Left: CT. Right: PSMA PET, same axial level, 18F tracer. Slice 97 of 397. PET matrix 200×200, 4.1 mm in-plane voxel size.
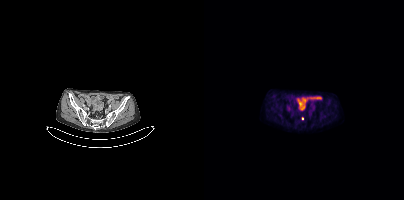
Coordinates are pixels of the whole 404×200 image, on the PET (right) panel. Small PSMA-avid focus (2 to 4 PET voxels across) near (center x, center y): (302, 118).